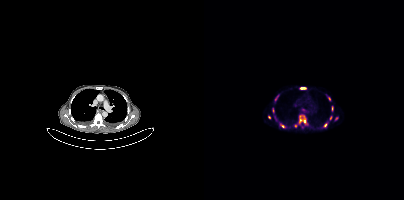
{"modality":"PSMA PET/CT","view":"axial","tracer":"68Ga-PSMA","image_size":[404,200],"boxes_on":"pet_panel","coord_format":"x0,y0,x1,y1","lesion_bboxes":[[299,114,306,124],[300,87,306,89],[275,95,278,100],[272,108,274,112],[332,106,333,110]],"small_foci_centers":[[329,98],[325,125],[283,126],[330,117],[269,117],[336,118],[295,125]]}